modality: PSMA PET/CT | tracer: 18F-PSMA | view: axial
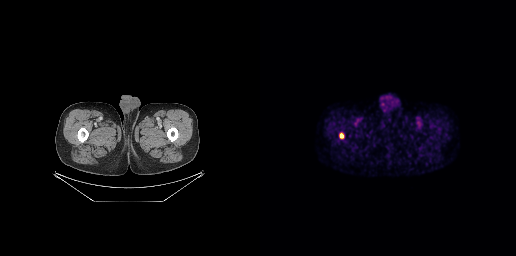
Coordinates are pixels of the whole 516×256 image, on the PET (right) panel. PSMA-avid tumor lesion bounding box (x0,y0,x1,y1): [340,133,343,138].